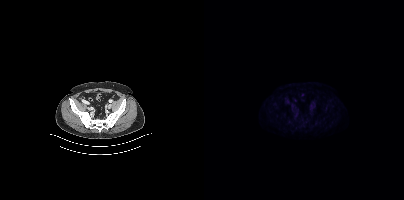
{"modality":"PSMA PET/CT","view":"axial","tracer":"18F-PSMA","image_size":[404,200],"boxes_on":"pet_panel","coord_format":"x0,y0,x1,y1","psma_avid_lesions":false}